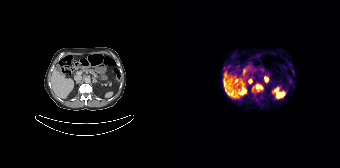
Coordinates are pixels of the whole 340×168 image, on the PET (right) panel. (showing 1 of 2 foci) PSMA-avid tumor lesion bounding box (x0, y0)-(x1, y1): (256, 84)-(262, 89).